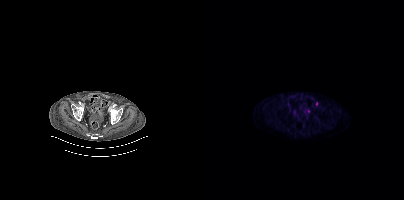
Left: CT. Right: PSMA PET, same axial level, 18F tracer. Acquired on Siemens Biograph mCT Flow 20. Slice position z = -1640 mm. Coordinates are pixels of the whole 404×200 image, on the PET (right) panel. Small PSMA-avid focus (2 to 4 PET voxels across) near (center x, center y): (316, 103).